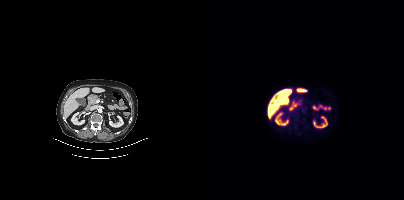
Findings: No tumor lesions annotated on this slice.
- Paired axial CT (left) and PSMA PET (right), [18F]PSMA-1007 tracer
- slice 182 of 377
- PET matrix 200×200, 4.1 mm in-plane voxel size